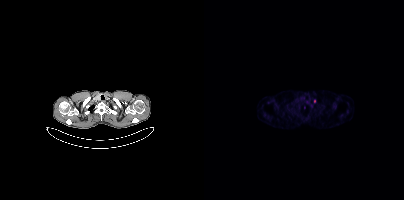
Coordinates are pixels of the whole 404×200 image, on the PET (right) panel. (showing 1 of 2 foci) Small PSMA-avid focus (2 to 4 PET voxels across) near (center x, center y): (314, 100).